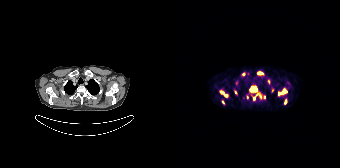
Coordinates are pixels of the whole 340×168 image, on the PET (right) panel. PSMA-avid tumor lesion bounding boxes (partial; 2 more foci not listed):
| # | x0 | y0 | x1 | y1 |
|---|---|---|---|---|
| 1 | 250 | 86 | 257 | 91 |
| 2 | 278 | 89 | 286 | 94 |
| 3 | 221 | 91 | 227 | 97 |
Small PSMA-avid foci (2 to 4 PET voxels across) near (center x, center y): (243, 74); (254, 98); (235, 92); (285, 101); (264, 97); (259, 72); (272, 90); (247, 97).
Left: CT. Right: PSMA PET, same axial level, [68Ga]Ga-PSMA-11 tracer. PET matrix 168×168, 4.1 mm in-plane voxel size.